Technique: Left: CT. Right: PSMA PET, same axial level, [68Ga]Ga-PSMA-11 tracer. acquired on Siemens Biograph 64-4R TruePoint. PET matrix 168×168, 4.1 mm in-plane voxel size.
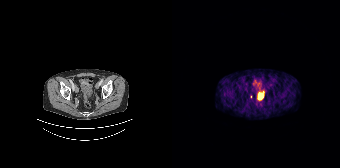
Findings: Coordinates are pixels of the whole 340×168 image, on the PET (right) panel. Small PSMA-avid focus (2 to 4 PET voxels across) near (center x, center y): (250, 96).